A rectangular block over the head has been blanked out for de-identification. Paired axial CT (left) and PSMA PET (right), [18F]PSMA-1007 tracer.
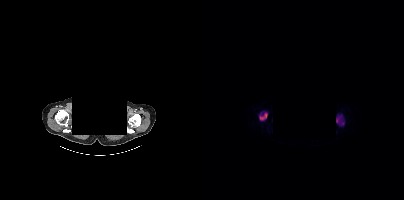
Coordinates are pixels of the whole 404×200 image, on the PET (right) panel. PSMA-avid tumor lesion bounding boxes:
| # | x0 | y0 | x1 | y1 |
|---|---|---|---|---|
| 1 | 336 | 115 | 344 | 125 |
| 2 | 259 | 112 | 267 | 120 |